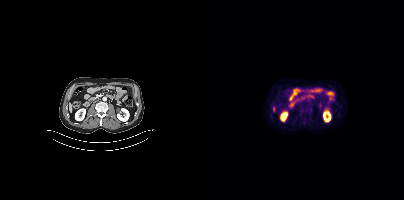
- Paired axial CT (left) and PSMA PET (right), 18F tracer
- PET matrix 200×200, 4.1 mm in-plane voxel size
Findings: This slice has no annotated PSMA-avid lesion.